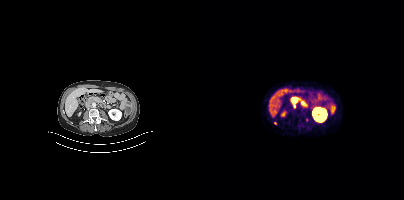
Two-panel axial: CT | PSMA PET, 68Ga-PSMA tracer. Acquired on Siemens Biograph mCT Flow 20. Slice position z = -1236 mm. Coordinates are pixels of the whole 404×200 image, on the PET (right) panel. PSMA-avid tumor lesion bounding box (x1, y1, x2, y2): x1=292 y1=100 x2=297 y2=106. Small PSMA-avid foci (2 to 4 PET voxels across) near (center x, center y): (275, 123); (306, 119).